- Paired axial CT (left) and PSMA PET (right), 18F tracer
- slice position z = -1110 mm
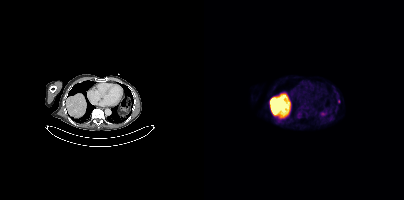
Findings: Coordinates are pixels of the whole 404×200 image, on the PET (right) panel. Small PSMA-avid foci (2 to 4 PET voxels across) near (center x, center y): (338, 101) / (336, 92).